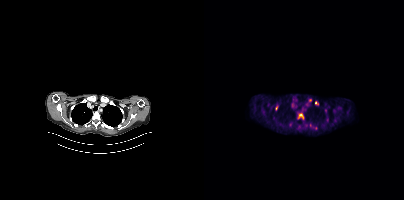
Coordinates are pixels of the whole 404×200 image, on the PET (right) panel. (showing 5 of 7 foci) PSMA-avid tumor lesion bounding boxes (x1, y1, x2, y2): x1=298 y1=114 x2=303 y2=119; x1=315 y1=101 x2=318 y2=105; x1=275 y1=106 x2=277 y2=110. Small PSMA-avid foci (2 to 4 PET voxels across) near (center x, center y): (316, 128); (310, 99). Two-panel axial: CT | PSMA PET, [18F]PSMA-1007 tracer. Slice position z = -425 mm. PET matrix 200×200, 4.1 mm in-plane voxel size.